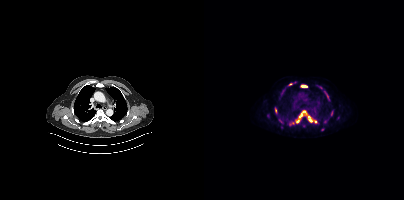
{"modality":"PSMA PET/CT","view":"axial","tracer":"18F","image_size":[404,200],"boxes_on":"pet_panel","coord_format":"x0,y0,x1,y1","partial":true,"lesion_bboxes":[[295,114,302,123],[308,116,312,122],[301,85,307,87],[275,108,276,112],[331,111,332,115]],"small_foci_centers":[[316,121],[290,84],[322,129],[327,96],[292,123]]}